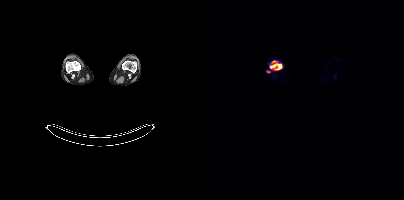
{"modality":"PSMA PET/CT","view":"axial","tracer":"18F-PSMA","image_size":[404,200],"boxes_on":"pet_panel","coord_format":"x0,y0,x1,y1","lesion_bboxes":[[270,60,281,69]],"small_foci_centers":[[268,71]]}